Paired axial CT (left) and PSMA PET (right), [18F]PSMA-1007 tracer.
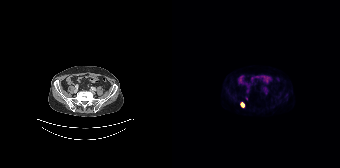
Coordinates are pixels of the whole 340×168 image, on the PET (right) panel. PSMA-avid tumor lesion bounding box (x1, y1, x2, y2): x1=240 y1=102 x2=244 y2=107. Small PSMA-avid focus (2 to 4 PET voxels across) near (center x, center y): (246, 98).